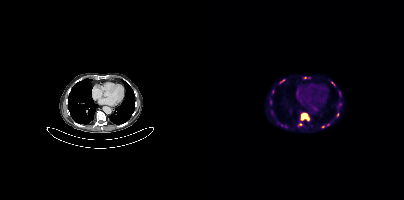
modality: PSMA PET/CT | tracer: 18F | view: axial | PET matrix: 200×200
Coordinates are pixels of the whole 404×200 image, on the PET (right) panel. (showing 7 of 9 foci) PSMA-avid tumor lesion bounding boxes (x0,y0,x1,y1): [301,113,309,120] [280,79,284,83] [331,82,335,85]. Small PSMA-avid foci (2 to 4 PET voxels across) near (center x, center y): (305, 77) (337, 114) (300, 124) (323, 126).